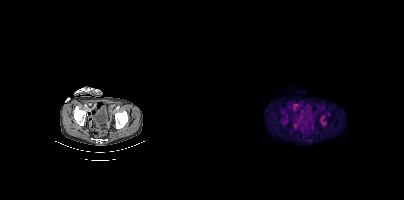
modality: PSMA PET/CT | tracer: [18F]PSMA-1007 | view: axial | PET matrix: 200×200
Coordinates are pixels of the whole 404×200 image, on the PET (right) panel. PSMA-avid tumor lesion bounding boxes (x1, y1, x2, y2): x1=320 y1=115 x2=326 y2=125 | x1=283 y1=119 x2=287 y2=124. Small PSMA-avid focus (2 to 4 PET voxels across) near (center x, center y): (328, 114).